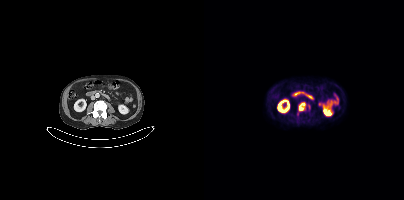
Coordinates are pixels of the whole 404×200 image, on the PET (right) panel. (showing 1 of 2 foci) PSMA-avid tumor lesion bounding box (x1, y1, x2, y2): x1=298 y1=102 x2=305 y2=111.